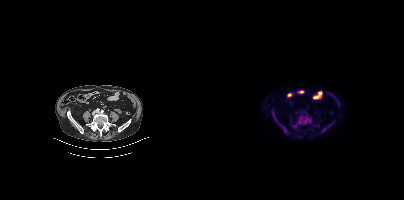
modality: PSMA PET/CT | tracer: 18F-PSMA | view: axial
Coordinates are pixels of the whole 404×200 image, on the PET (right) panel. PSMA-avid tumor lesion bounding boxes (x1, y1, x2, y2): x1=299 y1=115 x2=309 y2=124 | x1=274 y1=119 x2=286 y2=132.